Paired axial CT (left) and PSMA PET (right), [18F]PSMA-1007 tracer. Acquired on Siemens Biograph mCT Flow 20.
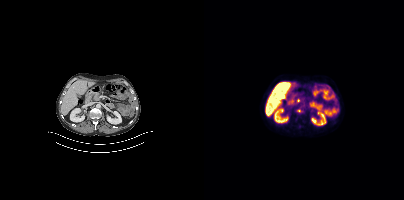
Coordinates are pixels of the whole 404×200 image, on the PET (right) panel. PSMA-avid tumor lesion bounding box (x0,y0,x1,y1): [297,109,301,112].